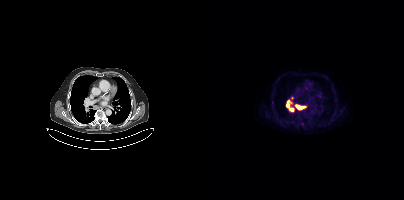
{"image_size":[404,200],"boxes_on":"pet_panel","coord_format":"x0,y0,x1,y1","lesion_bboxes":[[296,105,304,109]],"modality":"PSMA PET/CT","view":"axial","tracer":"18F-PSMA"}